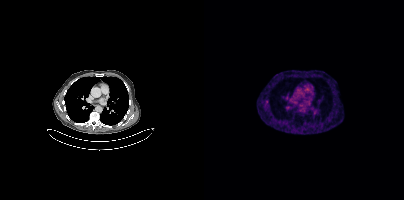
Coordinates are pixels of the whole 404×200 image, on the PET (right) panel. Small PSMA-avid focus (2 to 4 PET voxels across) near (center x, center y): (266, 101).